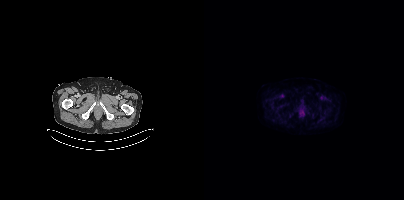
Technique: Left: CT. Right: PSMA PET, same axial level, 18F-PSMA tracer. PET matrix 200×200, 4.1 mm in-plane voxel size.
Findings: No PSMA-avid tumor lesions on this slice.